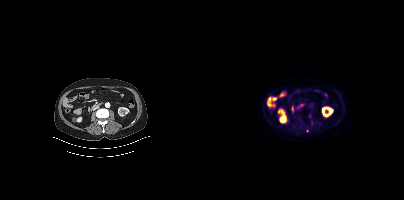
{"modality":"PSMA PET/CT","view":"axial","tracer":"18F-PSMA","image_size":[404,200],"boxes_on":"pet_panel","coord_format":"x0,y0,x1,y1","lesion_bboxes":[],"small_foci_centers":[[307,130]]}